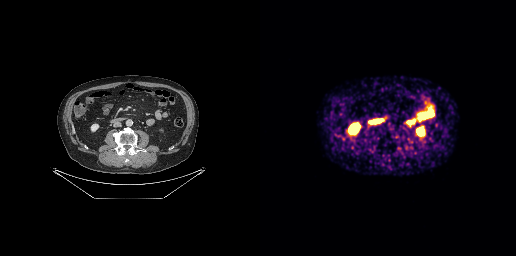
Left: CT. Right: PSMA PET, same axial level, 68Ga tracer. Slice position z = -685 mm. No tumor lesions annotated on this slice.